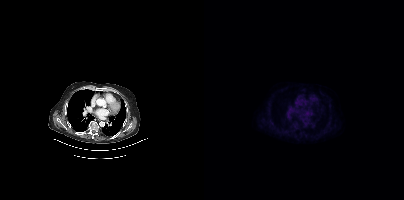
This slice has no annotated PSMA-avid lesion.